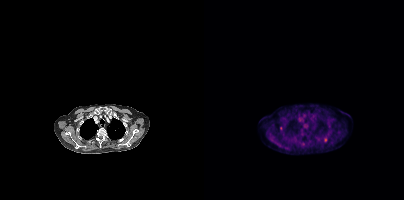
Coordinates are pixels of the whole 404×200 image, on the PET (right) panel. (showing 5 of 7 foci) PSMA-avid tumor lesion bounding box (x0,y0,x1,y1): [324,137,327,141]. Small PSMA-avid foci (2 to 4 PET voxels across) near (center x, center y): (303, 144) (328, 120) (280, 128) (301, 134).